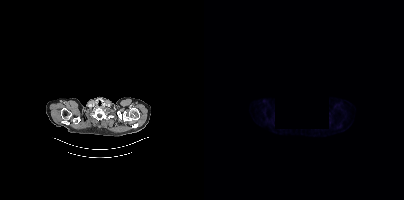
Findings: No PSMA-avid tumor lesions on this slice.
Technique: Two-panel axial: CT | PSMA PET, [18F]PSMA-1007 tracer. slice 360 of 427. PET matrix 200×200, 4.1 mm in-plane voxel size.
Note: Privacy masking, with the pixels inside a rectangle set to black.